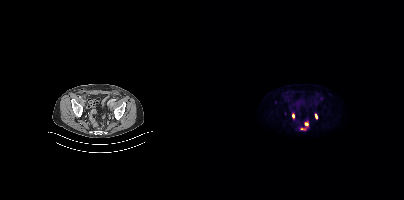
Paired axial CT (left) and PSMA PET (right), 18F tracer. Acquired on Siemens Biograph mCT Flow 20. PET matrix 200×200, 4.1 mm in-plane voxel size.
Coordinates are pixels of the whole 404×200 image, on the PET (right) panel. PSMA-avid tumor lesion bounding boxes:
| # | x0 | y0 | x1 | y1 |
|---|---|---|---|---|
| 1 | 304 | 121 | 308 | 126 |
| 2 | 292 | 113 | 294 | 118 |
| 3 | 315 | 114 | 317 | 118 |
| 4 | 301 | 128 | 305 | 129 |